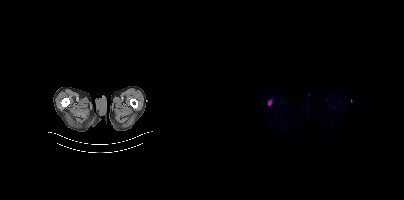
Left: CT. Right: PSMA PET, same axial level, 18F-PSMA tracer. PET matrix 200×200, 4.1 mm in-plane voxel size. Coordinates are pixels of the whole 404×200 image, on the PET (right) panel. PSMA-avid tumor lesion bounding box (x1, y1, x2, y2): x1=268 y1=100 x2=271 y2=105.